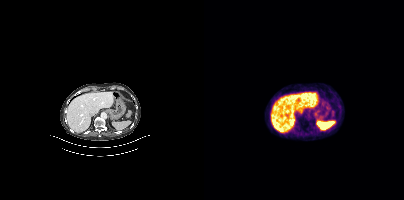
No PSMA-avid tumor lesions on this slice. Two-panel axial: CT | PSMA PET, 68Ga-PSMA tracer. Slice 219 of 405.